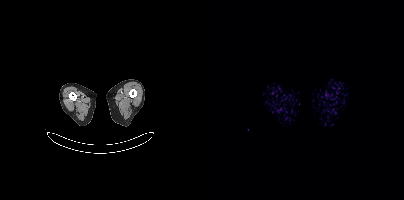
Paired axial CT (left) and PSMA PET (right), [18F]PSMA-1007 tracer. Acquired on Siemens Biograph mCT Flow 20. Slice position z = -1676 mm. PET matrix 200×200, 4.1 mm in-plane voxel size. Negative for PSMA-avid disease on this slice.